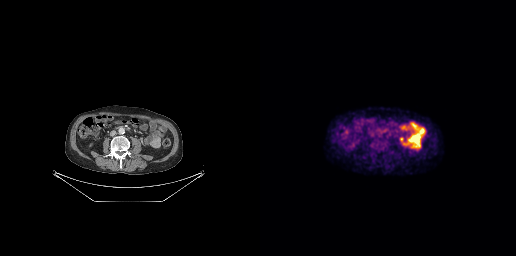
- Left: CT. Right: PSMA PET, same axial level, [18F]PSMA-1007 tracer
- acquired on GE Discovery 690
- slice 118 of 263
- PET matrix 256×256, 2.7 mm in-plane voxel size
Findings: No PSMA-avid tumor lesions on this slice.